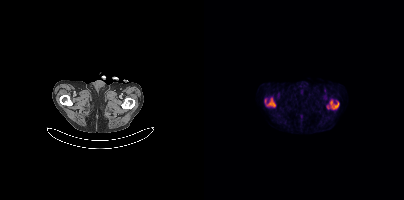
{"modality":"PSMA PET/CT","view":"axial","tracer":"[18F]PSMA-1007","image_size":[404,200],"boxes_on":"pet_panel","coord_format":"x0,y0,x1,y1","partial":true,"lesion_bboxes":[[330,100,338,109],[267,99,275,106]]}